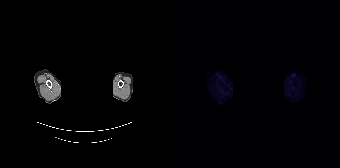
Face de-identified by blanking a block of the head. Two-panel axial: CT | PSMA PET, [68Ga]Ga-PSMA-11 tracer. PET matrix 168×168, 4.1 mm in-plane voxel size. No tumor lesions annotated on this slice.